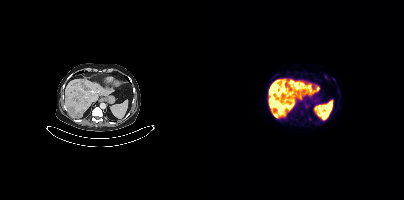
Technique: Paired axial CT (left) and PSMA PET (right), [18F]PSMA-1007 tracer. PET matrix 200×200, 4.1 mm in-plane voxel size.
Findings: Coordinates are pixels of the whole 404×200 image, on the PET (right) panel. PSMA-avid tumor lesion bounding boxes (x0, y0)-(x1, y1): (269, 89)-(273, 94) / (276, 82)-(281, 86) / (277, 111)-(281, 115). Small PSMA-avid foci (2 to 4 PET voxels across) near (center x, center y): (301, 111) / (274, 113).